Left: CT. Right: PSMA PET, same axial level, 18F-PSMA tracer. Slice position z = -1292 mm. PET matrix 200×200, 4.1 mm in-plane voxel size.
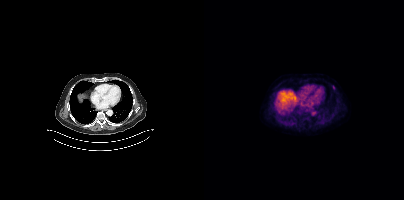
Coordinates are pixels of the whole 404×200 image, on the PET (right) panel. Small PSMA-avid focus (2 to 4 PET voxels across) near (center x, center y): (333, 87).